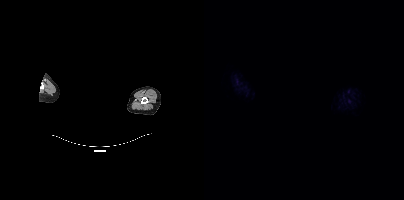
{"modality":"PSMA PET/CT","view":"axial","tracer":"18F","image_size":[404,200],"boxes_on":"pet_panel","coord_format":"x0,y0,x1,y1","de-identification":"head region blacked out before release","psma_avid_lesions":false}